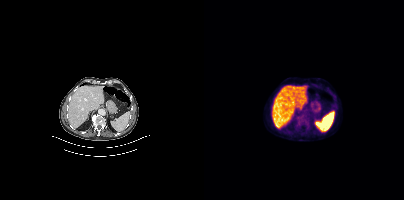
Negative for PSMA-avid disease on this slice. Two-panel axial: CT | PSMA PET, 18F-PSMA tracer. Slice position z = 298 mm. PET matrix 200×200, 4.1 mm in-plane voxel size.